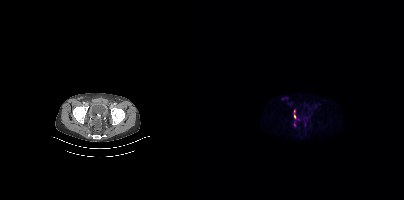
Paired axial CT (left) and PSMA PET (right), 18F tracer. Acquired on Siemens Biograph mCT Flow 20. Coordinates are pixels of the whole 404×200 image, on the PET (right) panel. PSMA-avid tumor lesion bounding box (x0, y0)-(x1, y1): (294, 110)-(296, 118). Small PSMA-avid focus (2 to 4 PET voxels across) near (center x, center y): (294, 124).